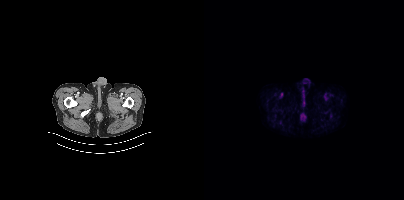
{"modality":"PSMA PET/CT","view":"axial","tracer":"18F","image_size":[404,200],"boxes_on":"pet_panel","coord_format":"x0,y0,x1,y1","psma_avid_lesions":false}